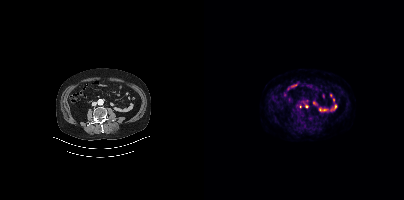
Paired axial CT (left) and PSMA PET (right), [18F]PSMA-1007 tracer. Acquired on Siemens Biograph mCT Flow 20. Slice 180 of 454. Coordinates are pixels of the whole 404×200 image, on the PET (right) panel. Small PSMA-avid foci (2 to 4 PET voxels across) near (center x, center y): (306, 106) / (300, 106).